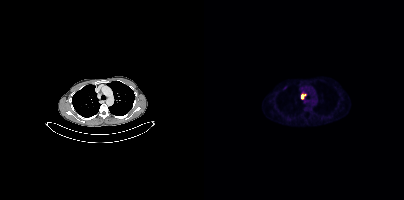
Paired axial CT (left) and PSMA PET (right), [18F]PSMA-1007 tracer. Slice position z = 22 mm.
Coordinates are pixels of the whole 404×200 image, on the PET (right) panel. PSMA-avid tumor lesion bounding boxes:
| # | x0 | y0 | x1 | y1 |
|---|---|---|---|---|
| 1 | 301 | 93 | 305 | 98 |
Small PSMA-avid focus (2 to 4 PET voxels across) near (center x, center y): (302, 88).